Technique: Two-panel axial: CT | PSMA PET, [18F]PSMA-1007 tracer. acquired on Siemens Biograph mCT Flow 20. slice 236 of 435. PET matrix 200×200, 4.1 mm in-plane voxel size.
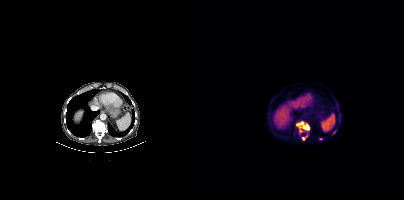
Findings: Coordinates are pixels of the whole 404×200 image, on the PET (right) panel. (showing 4 of 5 foci) PSMA-avid tumor lesion bounding box (x0,y0,x1,y1): [296,122,309,132]. Small PSMA-avid foci (2 to 4 PET voxels across) near (center x, center y): (303, 139); (321, 138); (334, 132).